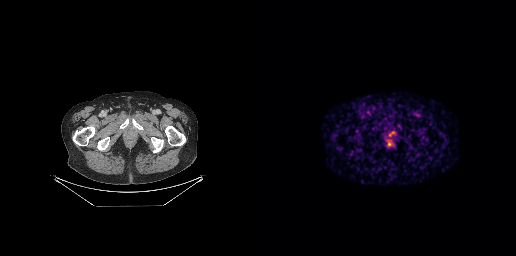
Left: CT. Right: PSMA PET, same axial level, [68Ga]Ga-PSMA-11 tracer. Acquired on GE Discovery 690. Slice position z = -945 mm.
Coordinates are pixels of the whole 516×256 image, on the PET (right) panel. PSMA-avid tumor lesion bounding boxes:
| # | x0 | y0 | x1 | y1 |
|---|---|---|---|---|
| 1 | 388 | 130 | 395 | 137 |